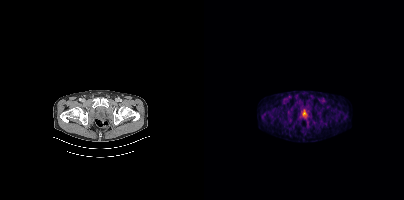
No tumor lesions annotated on this slice.